Technique: Left: CT. Right: PSMA PET, same axial level, 18F tracer. slice position z = -318 mm. PET matrix 200×200, 4.1 mm in-plane voxel size.
Note: A rectangle over the head was blacked out to remove identifiable facial features.
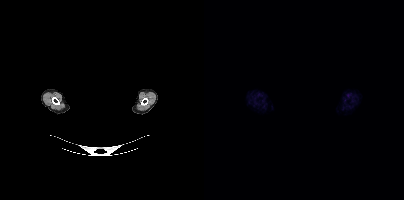
Findings: No PSMA-avid tumor lesions on this slice.